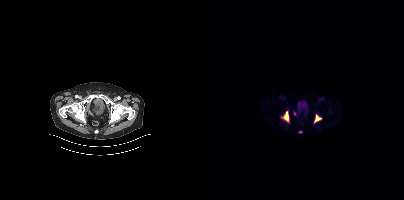
Two-panel axial: CT | PSMA PET, 18F tracer.
Coordinates are pixels of the whole 404×200 image, on the PET (right) panel. PSMA-avid tumor lesion bounding boxes:
| # | x0 | y0 | x1 | y1 |
|---|---|---|---|---|
| 1 | 283 | 111 | 288 | 121 |
| 2 | 314 | 115 | 321 | 122 |
Small PSMA-avid foci (2 to 4 PET voxels across) near (center x, center y): (294, 113); (300, 131).